Paired axial CT (left) and PSMA PET (right), 18F tracer. Acquired on Siemens Biograph mCT Flow 20. Slice position z = 24 mm.
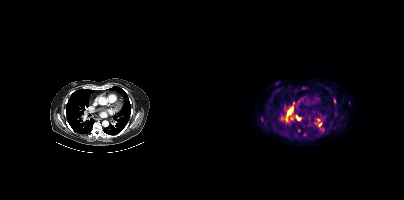
Coordinates are pixels of the whole 404×200 image, on the PET (right) panel. PSMA-avid tumor lesion bounding boxes (partial; 3 more foci not listed):
| # | x0 | y0 | x1 | y1 |
|---|---|---|---|---|
| 1 | 286 | 106 | 293 | 121 |
| 2 | 296 | 115 | 299 | 119 |
Small PSMA-avid foci (2 to 4 PET voxels across) near (center x, center y): (291, 118); (282, 118); (304, 135); (334, 100); (320, 124); (293, 103); (261, 118).